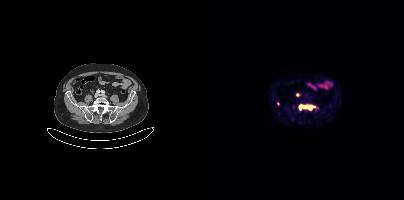
{"modality":"PSMA PET/CT","view":"axial","tracer":"18F-PSMA","image_size":[404,200],"boxes_on":"pet_panel","coord_format":"x0,y0,x1,y1","partial":true,"lesion_bboxes":[[299,105,312,109]]}